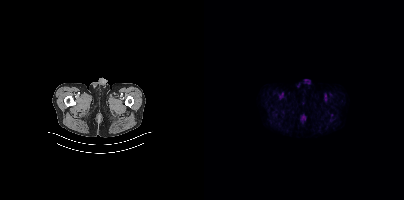
{"modality":"PSMA PET/CT","view":"axial","tracer":"[18F]PSMA-1007","image_size":[404,200],"boxes_on":"pet_panel","coord_format":"x0,y0,x1,y1","psma_avid_lesions":false}